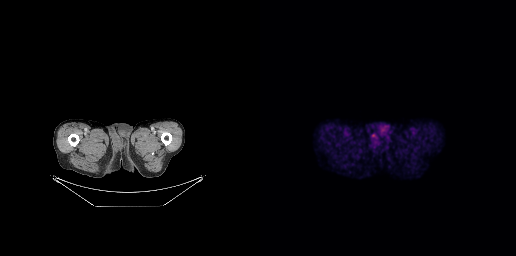
- Left: CT. Right: PSMA PET, same axial level, 18F tracer
- PET matrix 256×256, 2.7 mm in-plane voxel size
Findings: Negative for PSMA-avid disease on this slice.